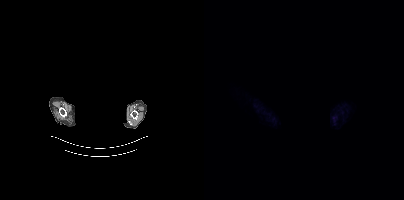
- the head region is masked for de-identification
- Paired axial CT (left) and PSMA PET (right), [18F]PSMA-1007 tracer
- PET matrix 200×200, 4.1 mm in-plane voxel size
Findings: No PSMA-avid tumor lesions on this slice.